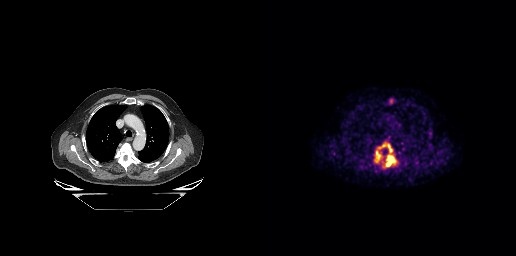
- Paired axial CT (left) and PSMA PET (right), 68Ga-PSMA tracer
- slice position z = -332 mm
Findings: Coordinates are pixels of the whole 516×256 image, on the PET (right) panel. PSMA-avid tumor lesion bounding box (x1, y1, x2, y2): x1=374 y1=142 x2=396 y2=167.